Left: CT. Right: PSMA PET, same axial level, 18F tracer. Slice 58 of 403.
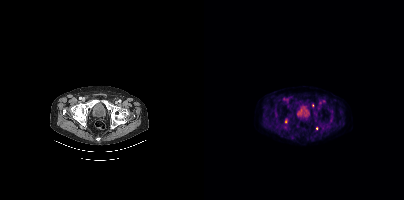
Coordinates are pixels of the whole 404×200 image, on the PET (right) panel. (showing 2 of 3 foci) Small PSMA-avid foci (2 to 4 PET voxels across) near (center x, center y): (285, 121); (316, 128).